Technique: Left: CT. Right: PSMA PET, same axial level, [18F]PSMA-1007 tracer. slice position z = -1366 mm. PET matrix 200×200, 4.1 mm in-plane voxel size.
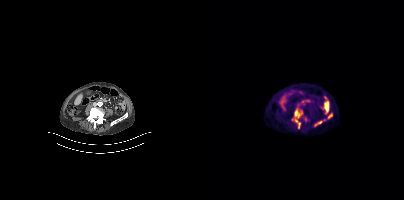
Findings: Coordinates are pixels of the whole 404×200 image, on the PET (right) panel. PSMA-avid tumor lesion bounding box (x0, y0)-(x1, y1): (292, 109)-(302, 128). Small PSMA-avid focus (2 to 4 PET voxels across) near (center x, center y): (305, 119).